modality: PSMA PET/CT | tracer: 18F-PSMA | view: axial | PET matrix: 200×200 | de-identification: rectangular block over head set to black
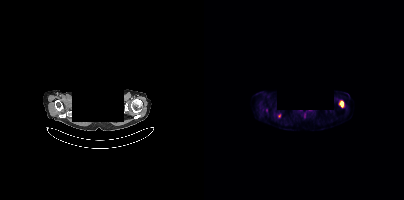
Coordinates are pixels of the whole 404×200 image, on the PET (right) panel. PSMA-avid tumor lesion bounding box (x1, y1, x2, y2): x1=339 y1=100 x2=344 y2=107. Small PSMA-avid focus (2 to 4 PET voxels across) near (center x, center y): (279, 116).